modality: PSMA PET/CT | tracer: [18F]PSMA-1007 | view: axial | PET matrix: 256×256
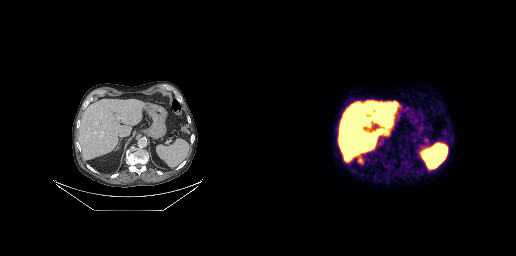
No PSMA-avid tumor lesions on this slice.